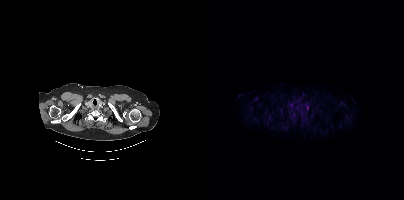
Coordinates are pixels of the whole 404×200 image, on the PET (right) panel. Small PSMA-avid focus (2 to 4 PET voxels across) near (center x, center y): (307, 108). Left: CT. Right: PSMA PET, same axial level, [18F]PSMA-1007 tracer. Acquired on Siemens Biograph mCT Flow 20.